The face region was removed for patient privacy by blanking a rectangle over the head.
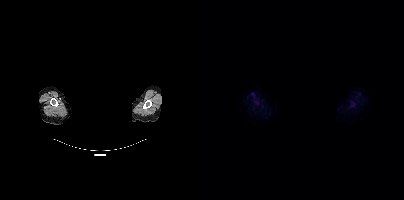
Coordinates are pixels of the whole 404×200 image, on the PET (right) panel. PSMA-avid tumor lesion bounding box (x1, y1, x2, y2): x1=255 y1=101 x2=259 y2=105.